modality: PSMA PET/CT | tracer: [68Ga]Ga-PSMA-11 | view: axial | PET matrix: 168×168
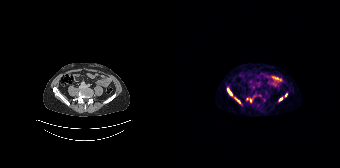
Coordinates are pixels of the whole 340×168 image, on the PET (right) panel. PSMA-avid tumor lesion bounding box (x1, y1, x2, y2): x1=227 y1=88 x2=240 y2=103. Small PSMA-avid foci (2 to 4 PET voxels across) near (center x, center y): (280, 98) / (286, 94) / (250, 100) / (247, 98).